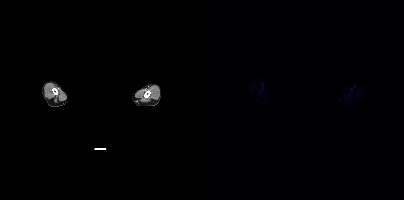
The face region was removed for patient privacy by blanking a rectangle over the head.
Negative for PSMA-avid disease on this slice.